Left: CT. Right: PSMA PET, same axial level, 68Ga-PSMA tracer. Acquired on Siemens Biograph mCT Flow 20. Slice position z = -1342 mm. PET matrix 200×200, 4.1 mm in-plane voxel size.
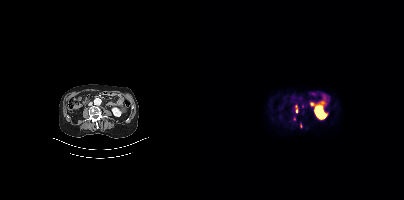
Coordinates are pixels of the whole 404×200 image, on the PET (right) panel. PSMA-avid tumor lesion bounding box (x0,y0,x1,y1): [295,105,297,112]. Small PSMA-avid foci (2 to 4 PET voxels across) near (center x, center y): (301, 125) (302, 105) (294, 118).